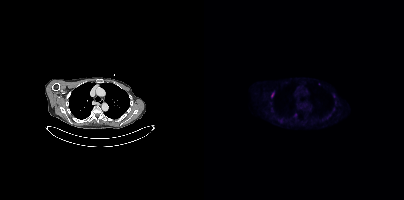
Paired axial CT (left) and PSMA PET (right), [18F]PSMA-1007 tracer. Slice position z = -1010 mm.
Coordinates are pixels of the whole 404×200 image, on the PET (right) panel. PSMA-avid tumor lesion bounding boxes:
| # | x0 | y0 | x1 | y1 |
|---|---|---|---|---|
| 1 | 271 | 92 | 274 | 97 |
Small PSMA-avid foci (2 to 4 PET voxels across) near (center x, center y): (319, 83); (327, 117).